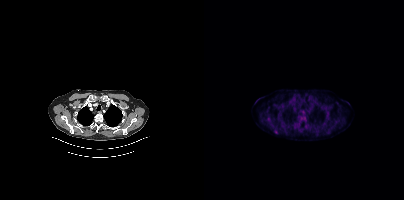
Coordinates are pixels of the whole 404×200 image, on the PET (right) panel. Small PSMA-avid foci (2 to 4 PET voxels across) near (center x, center y): (276, 131) | (269, 119).